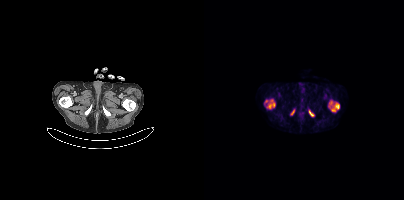
Technique: Left: CT. Right: PSMA PET, same axial level, 18F-PSMA tracer. slice position z = -316 mm.
Findings: Coordinates are pixels of the whole 404×200 image, on the PET (right) panel. PSMA-avid tumor lesion bounding boxes (x0,y0,x1,y1): [329,101,339,111], [267,99,275,108], [309,110,314,116], [291,110,294,114]. Small PSMA-avid focus (2 to 4 PET voxels across) near (center x, center y): (266, 101).